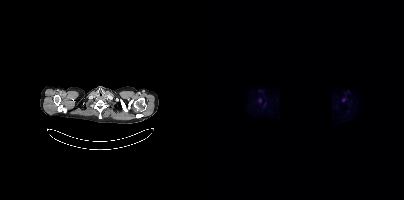
A black rectangle in this scan is a privacy mask, not anatomy. Left: CT. Right: PSMA PET, same axial level, 18F tracer. Coordinates are pixels of the whole 404×200 image, on the PET (right) panel. (showing 1 of 2 foci) Small PSMA-avid focus (2 to 4 PET voxels across) near (center x, center y): (343, 99).